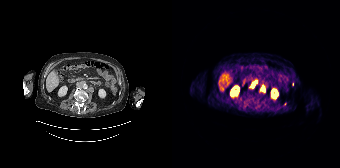
Coordinates are pixels of the whole 340×168 image, on the PET (right) panel. (showing 2 of 3 foci) PSMA-avid tumor lesion bounding boxes (x0, y0)-(x1, y1): (251, 81)-(256, 87) / (261, 87)-(264, 91).